Left: CT. Right: PSMA PET, same axial level, 18F-PSMA tracer. Slice 148 of 462.
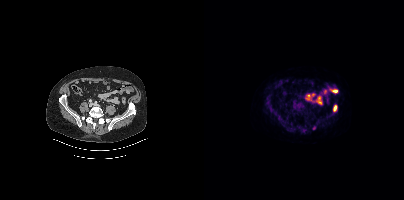
Coordinates are pixels of the whole 404×200 image, on the PET (right) panel. PSMA-avid tumor lesion bounding box (x0,y0,x1,y1): [333,105,337,111]. Small PSMA-avid focus (2 to 4 PET voxels across) near (center x, center y): (313, 128).